Left: CT. Right: PSMA PET, same axial level, [68Ga]Ga-PSMA-11 tracer. Acquired on Siemens Biograph mCT Flow 20.
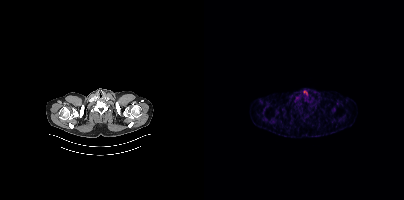
No tumor lesions annotated on this slice.